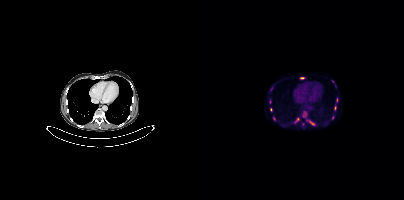
Coordinates are pixels of the whole 404×200 image, on the PET (right) panel. (showing 7 of 10 foci) PSMA-avid tumor lesion bounding boxes (x0, y0)-(x1, y1): (309, 120)-(314, 125); (300, 77)-(304, 79); (303, 112)-(306, 116); (295, 118)-(299, 122); (334, 106)-(336, 110). Small PSMA-avid foci (2 to 4 PET voxels across) near (center x, center y): (271, 109); (332, 81).
modality: PSMA PET/CT | tracer: [18F]PSMA-1007 | view: axial